modality: PSMA PET/CT | tracer: 18F-PSMA | view: axial
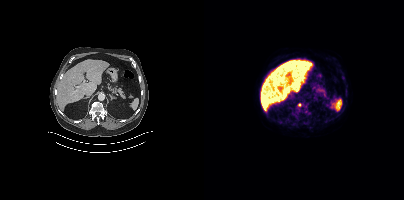
Coordinates are pixels of the whole 404×200 image, on the PET (right) panel. Small PSMA-avid focus (2 to 4 PET voxels across) near (center x, center y): (299, 104).